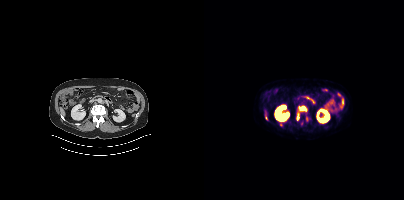
Paired axial CT (left) and PSMA PET (right), 18F tracer. Acquired on Siemens Biograph mCT Flow 20. Slice position z = -730 mm. PET matrix 200×200, 4.1 mm in-plane voxel size.
Coordinates are pixels of the whole 404×200 image, on the PET (right) panel. PSMA-avid tumor lesion bounding boxes:
| # | x0 | y0 | x1 | y1 |
|---|---|---|---|---|
| 1 | 299 | 106 | 306 | 111 |
| 2 | 297 | 114 | 299 | 120 |
Small PSMA-avid focus (2 to 4 PET voxels across) near (center x, center y): (266, 118).